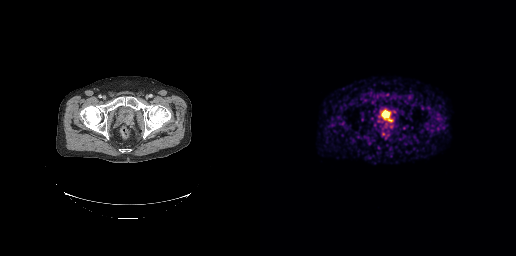
Technique: Left: CT. Right: PSMA PET, same axial level, 68Ga tracer. slice 60 of 263.
Findings: Coordinates are pixels of the whole 516×256 image, on the PET (right) panel. Small PSMA-avid focus (2 to 4 PET voxels across) near (center x, center y): (390, 119).